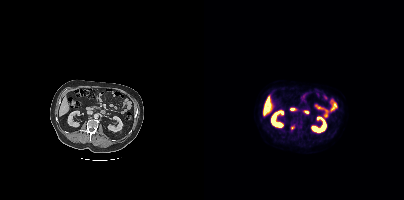
modality: PSMA PET/CT | tracer: 18F | view: axial
Coordinates are pixels of the whole 404×200 image, on the PET (right) panel. Small PSMA-avid focus (2 to 4 PET voxels across) near (center x, center y): (292, 127).